- Two-panel axial: CT | PSMA PET, [68Ga]Ga-PSMA-11 tracer
- slice position z = -784 mm
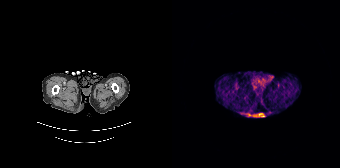
Findings: No PSMA-avid tumor lesions on this slice.